Any black rectangle here is a de-identification mask.
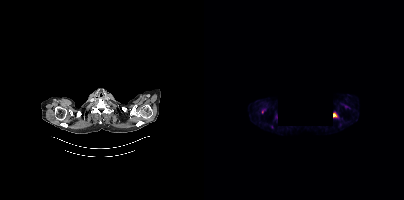
Coordinates are pixels of the whole 404×200 image, on the PET (right) panel. PSMA-avid tumor lesion bounding boxes (x0,y0,x1,y1): [261,108,265,113] [333,113,337,117].